modality: PSMA PET/CT | tracer: 18F-PSMA | view: axial | PET matrix: 256×256
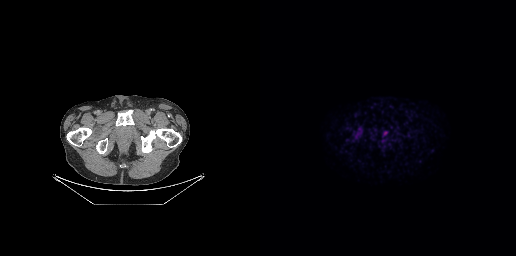
No PSMA-avid tumor lesions on this slice.